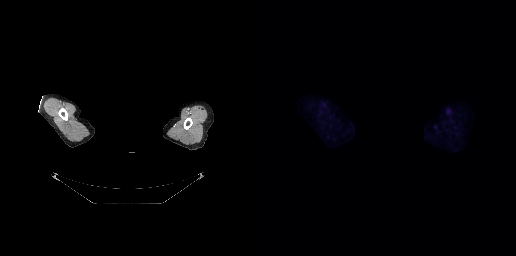
{"modality":"PSMA PET/CT","view":"axial","tracer":"18F","image_size":[516,256],"boxes_on":"pet_panel","coord_format":"x0,y0,x1,y1","redaction":"facial region redacted","psma_avid_lesions":false}